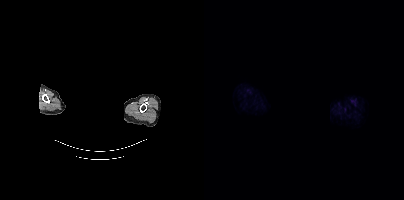
Negative for PSMA-avid disease on this slice.
Face de-identified by blanking a block of the head.